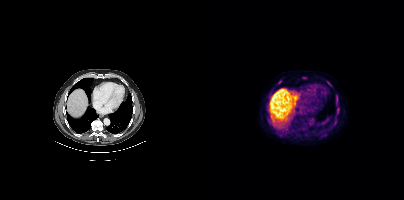
modality: PSMA PET/CT | tracer: 18F-PSMA | view: axial | PET matrix: 200×200
Coordinates are pixels of the whole 404×200 image, on the PET (right) panel. (showing 4 of 6 foci) Small PSMA-avid foci (2 to 4 PET voxels across) near (center x, center y): (337, 98) / (328, 82) / (338, 111) / (304, 77).